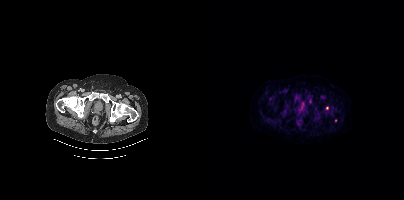
{"image_size":[404,200],"boxes_on":"pet_panel","coord_format":"x0,y0,x1,y1","partial":true,"lesion_bboxes":[],"small_foci_centers":[[327,108],[335,120]],"modality":"PSMA PET/CT","view":"axial","tracer":"18F-PSMA"}